Technique: Two-panel axial: CT | PSMA PET, 18F-PSMA tracer.
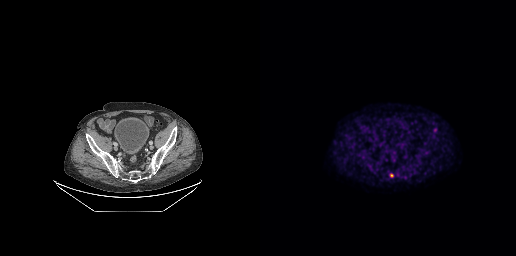
Findings: Coordinates are pixels of the whole 516×256 image, on the PET (right) panel. PSMA-avid tumor lesion bounding box (x1, y1, x2, y2): x1=390 y1=173 x2=393 y2=177.